- Paired axial CT (left) and PSMA PET (right), 18F-PSMA tracer
- PET matrix 200×200, 4.1 mm in-plane voxel size
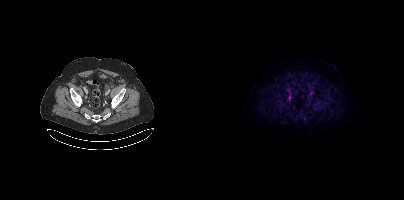
Findings: Coordinates are pixels of the whole 404×200 image, on the PET (right) panel. Small PSMA-avid focus (2 to 4 PET voxels across) near (center x, center y): (289, 98).